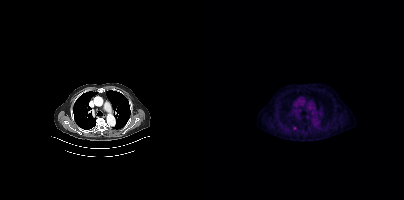
{"modality":"PSMA PET/CT","view":"axial","tracer":"18F","image_size":[404,200],"boxes_on":"pet_panel","coord_format":"x0,y0,x1,y1","lesion_bboxes":[],"small_foci_centers":[[295,128]]}